Left: CT. Right: PSMA PET, same axial level, 68Ga-PSMA tracer. Acquired on GE Discovery 690. Head region blanked for anonymization (face removed).
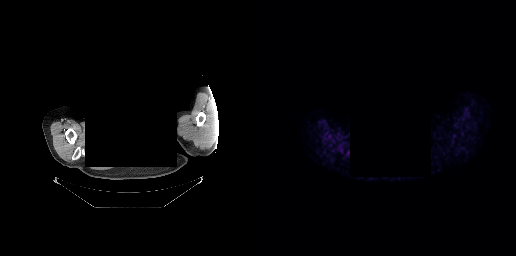
No PSMA-avid tumor lesions on this slice.